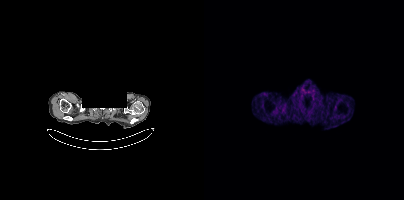
Two-panel axial: CT | PSMA PET, 68Ga-PSMA tracer. PET matrix 200×200, 4.1 mm in-plane voxel size. The head region is masked for de-identification. This slice has no annotated PSMA-avid lesion.